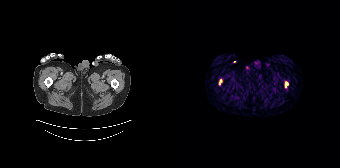
Coordinates are pixels of the whole 340×168 image, on the PET (right) panel. (showing 2 of 3 foci) PSMA-avid tumor lesion bounding box (x0,y0,x1,y1): [285,82,288,87]. Small PSMA-avid focus (2 to 4 PET voxels across) near (center x, center y): (220, 80).